Two-panel axial: CT | PSMA PET, 18F tracer. Slice position z = -852 mm.
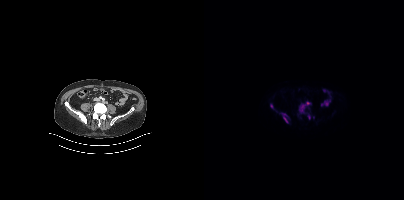
Coordinates are pixels of the whole 404×200 image, on the PET (right) panel. PSMA-avid tumor lesion bounding boxes:
| # | x0 | y0 | x1 | y1 |
|---|---|---|---|---|
| 1 | 298 | 103 | 306 | 113 |
| 2 | 280 | 112 | 288 | 123 |
| 3 | 306 | 101 | 310 | 104 |
| 4 | 270 | 104 | 273 | 108 |
| 5 | 308 | 115 | 310 | 119 |